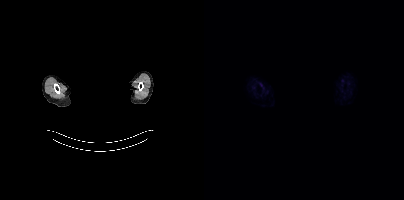
de-identification: head region blacked out before release | modality: PSMA PET/CT | tracer: 18F-PSMA | view: axial
This slice has no annotated PSMA-avid lesion.